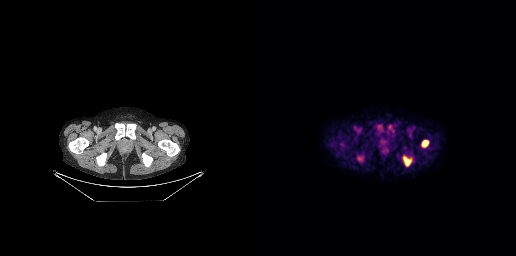
Coordinates are pixels of the whole 516×256 image, on the PET (right) panel. PSMA-avid tumor lesion bounding boxes (x0,y0,x1,y1): [421,140,428,147] [404,157,410,165].
modality: PSMA PET/CT | tracer: 18F-PSMA | view: axial | PET matrix: 256×256